redaction: head region blacked out before release | modality: PSMA PET/CT | tracer: 18F | view: axial | PET matrix: 200×200
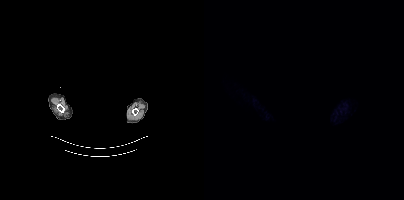
No PSMA-avid tumor lesions on this slice.